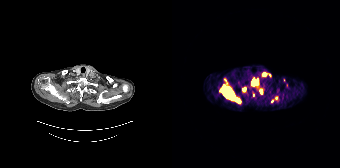
Findings: Coordinates are pixels of the whole 340×168 image, on the PET (right) panel. (showing 6 of 9 foci) PSMA-avid tumor lesion bounding boxes (x1, y1, x2, y2): x1=221 y1=86 x2=240 y2=103 | x1=251 y1=80 x2=257 y2=85 | x1=262 y1=73 x2=266 y2=75. Small PSMA-avid foci (2 to 4 PET voxels across) near (center x, center y): (261, 91) | (244, 89) | (276, 98).
- Paired axial CT (left) and PSMA PET (right), 68Ga tracer
- acquired on Siemens Biograph 64-4R TruePoint
- PET matrix 168×168, 4.1 mm in-plane voxel size